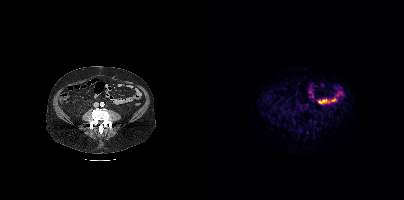
modality: PSMA PET/CT | tracer: [68Ga]Ga-PSMA-11 | view: axial
No PSMA-avid tumor lesions on this slice.